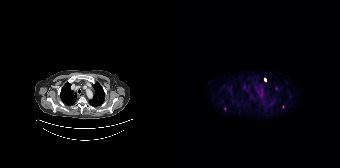
Findings: Coordinates are pixels of the whole 340×168 image, on the PET (right) panel. (showing 3 of 4 foci) Small PSMA-avid foci (2 to 4 PET voxels across) near (center x, center y): (265, 79) | (283, 107) | (224, 108).
- Paired axial CT (left) and PSMA PET (right), [18F]PSMA-1007 tracer
- slice position z = -792 mm